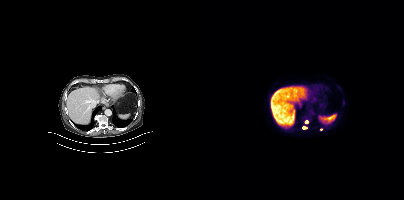
Coordinates are pixels of the whole 404×200 image, on the PET (right) panel. (showing 2 of 3 foci) Small PSMA-avid foci (2 to 4 PET voxels across) near (center x, center y): (307, 122) (304, 127).